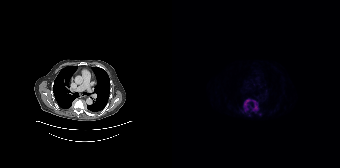
- Left: CT. Right: PSMA PET, same axial level, 18F-PSMA tracer
- acquired on Siemens Biograph 64-4R TruePoint
- PET matrix 168×168, 4.1 mm in-plane voxel size
Findings: Coordinates are pixels of the whole 340×168 image, on the PET (right) panel. (showing 1 of 2 foci) PSMA-avid tumor lesion bounding box (x1, y1, x2, y2): x1=244 y1=99 x2=258 y2=111.